modality: PSMA PET/CT | tracer: 68Ga-PSMA | view: axial
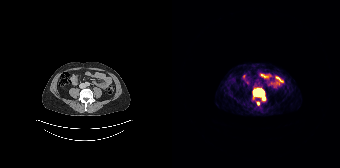
Coordinates are pixels of the whole 340×168 image, on the PET (right) panel. PSMA-avid tumor lesion bounding box (x0, y0)-(x1, y1): (253, 88)-(265, 99). Small PSMA-avid focus (2 to 4 PET voxels across) near (center x, center y): (258, 103).